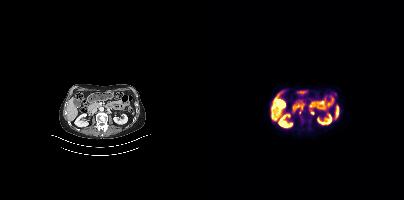
Coordinates are pixels of the whole 404×200 image, on the PET (right) panel. PSMA-avid tumor lesion bounding boxes:
| # | x0 | y0 | x1 | y1 |
|---|---|---|---|---|
| 1 | 299 | 108 | 303 | 114 |
Small PSMA-avid focus (2 to 4 PET voxels across) near (center x, center y): (312, 113).
Two-panel axial: CT | PSMA PET, [18F]PSMA-1007 tracer. PET matrix 200×200, 4.1 mm in-plane voxel size.